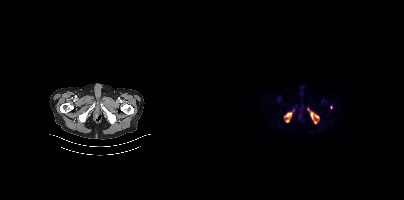
Findings: Coordinates are pixels of the whole 404×200 image, on the PET (right) panel. (showing 3 of 5 foci) PSMA-avid tumor lesion bounding boxes (x0, y0)-(x1, y1): (311, 112)-(319, 123) | (284, 112)-(291, 122). Small PSMA-avid focus (2 to 4 PET voxels across) near (center x, center y): (331, 107).
- Paired axial CT (left) and PSMA PET (right), 18F-PSMA tracer
- slice position z = -976 mm
- PET matrix 200×200, 4.1 mm in-plane voxel size